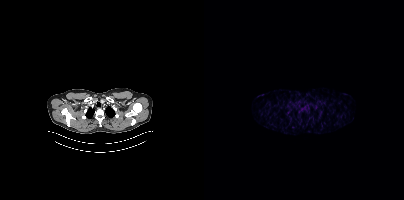
No PSMA-avid tumor lesions on this slice.
modality: PSMA PET/CT | tracer: 68Ga-PSMA | view: axial